Technique: Left: CT. Right: PSMA PET, same axial level, 18F tracer. acquired on Siemens Biograph mCT Flow 20. slice 278 of 354. PET matrix 200×200, 4.1 mm in-plane voxel size.
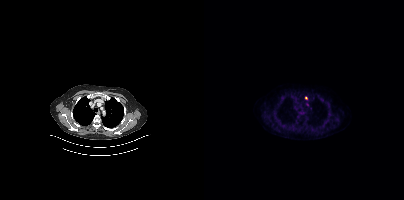
Findings: Coordinates are pixels of the whole 404×200 image, on the PET (right) panel. Small PSMA-avid focus (2 to 4 PET voxels across) near (center x, center y): (306, 97).